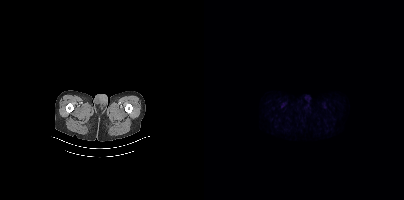
Paired axial CT (left) and PSMA PET (right), 18F tracer. Negative for PSMA-avid disease on this slice.